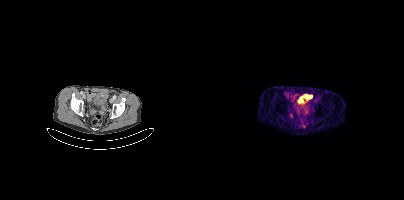
modality: PSMA PET/CT | tracer: 68Ga | view: axial | PET matrix: 200×200
Coordinates are pixels of the whole 404×200 image, on the PET (right) panel. Small PSMA-avid focus (2 to 4 PET voxels across) near (center x, center y): (291, 115).